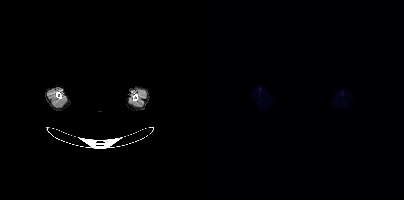
{"modality":"PSMA PET/CT","view":"axial","tracer":"18F","image_size":[404,200],"boxes_on":"pet_panel","coord_format":"x0,y0,x1,y1","psma_avid_lesions":false,"de-identification":"head region blacked out before release"}